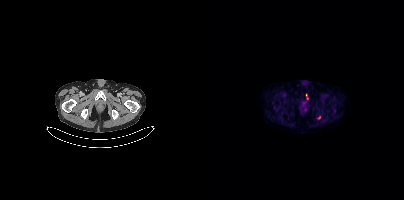
- Two-panel axial: CT | PSMA PET, [18F]PSMA-1007 tracer
- acquired on Siemens Biograph mCT Flow 20
- slice position z = -296 mm
- PET matrix 200×200, 4.1 mm in-plane voxel size
Findings: Coordinates are pixels of the whole 404×200 image, on the PET (right) panel. PSMA-avid tumor lesion bounding box (x0, y0)-(x1, y1): (306, 94)-(308, 99). Small PSMA-avid focus (2 to 4 PET voxels across) near (center x, center y): (319, 117).